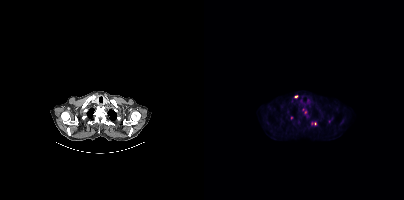
Two-panel axial: CT | PSMA PET, 18F tracer. PET matrix 200×200, 4.1 mm in-plane voxel size.
Coordinates are pixels of the whole 404×200 image, on the PET (right) panel. PSMA-avid tumor lesion bounding boxes (partial; 3 more foci not listed):
| # | x0 | y0 | x1 | y1 |
|---|---|---|---|---|
| 1 | 302 | 108 | 305 | 112 |
Small PSMA-avid foci (2 to 4 PET voxels across) near (center x, center y): (296, 96); (311, 123).